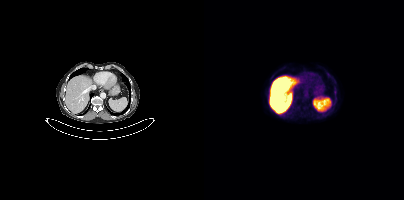
Left: CT. Right: PSMA PET, same axial level, [18F]PSMA-1007 tracer. Slice 229 of 413. This slice has no annotated PSMA-avid lesion.